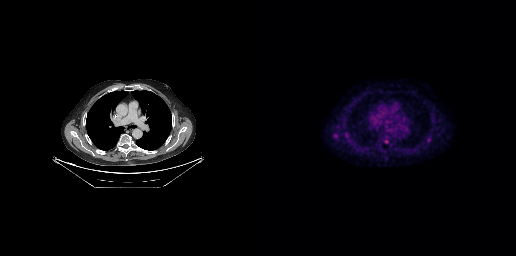
- Paired axial CT (left) and PSMA PET (right), 18F-PSMA tracer
- slice 199 of 263
Findings: Coordinates are pixels of the whole 516×256 image, on the PET (right) panel. PSMA-avid tumor lesion bounding box (x0,y0,x1,y1): [427,138,430,142].